modality: PSMA PET/CT | tracer: 18F-PSMA | view: axial
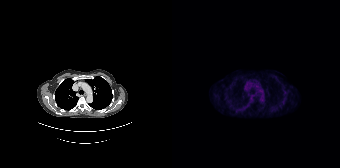
No PSMA-avid tumor lesions on this slice.